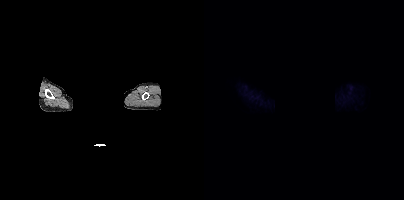
Findings: Negative for PSMA-avid disease on this slice.
Technique: Two-panel axial: CT | PSMA PET, [18F]PSMA-1007 tracer. PET matrix 200×200, 4.1 mm in-plane voxel size.
Note: Facial anatomy redacted by setting a rectangular region of the head to black.